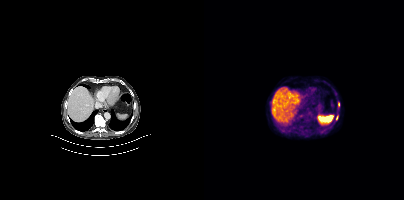
{"modality":"PSMA PET/CT","view":"axial","tracer":"18F","image_size":[404,200],"boxes_on":"pet_panel","coord_format":"x0,y0,x1,y1","lesion_bboxes":[],"small_foci_centers":[[338,104],[337,117]]}